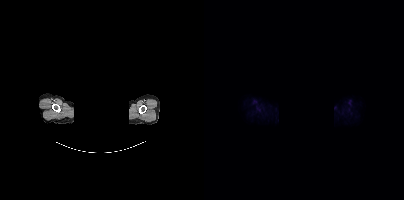
No PSMA-avid tumor lesions on this slice. Head region blanked for anonymization (face removed). Two-panel axial: CT | PSMA PET, [18F]PSMA-1007 tracer. Acquired on Siemens Biograph mCT Flow 20.